Technique: Paired axial CT (left) and PSMA PET (right), 18F-PSMA tracer.
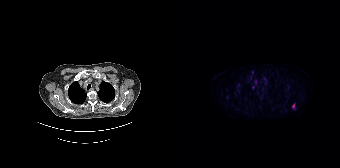
Findings: Coordinates are pixels of the whole 340×168 image, on the PET (right) panel. (showing 1 of 2 foci) PSMA-avid tumor lesion bounding box (x1, y1, x2, y2): x1=292 y1=103 x2=295 y2=109.